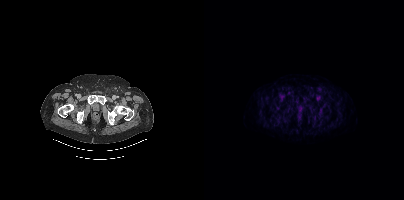
{"modality":"PSMA PET/CT","view":"axial","tracer":"18F-PSMA","image_size":[404,200],"boxes_on":"pet_panel","coord_format":"x0,y0,x1,y1","psma_avid_lesions":false}